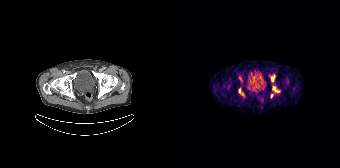
Findings: Coordinates are pixels of the whole 340×168 image, on the PET (right) panel. PSMA-avid tumor lesion bounding boxes (x0,y0,x1,y1): [238,88,243,93]; [273,86,279,92]; [271,75,274,81]; [239,76,242,81]. Small PSMA-avid focus (2 to 4 PET voxels across) near (center x, center y): (271, 95).
- Two-panel axial: CT | PSMA PET, 68Ga-PSMA tracer
- acquired on Siemens Biograph 64-4R TruePoint
- slice position z = -1188 mm